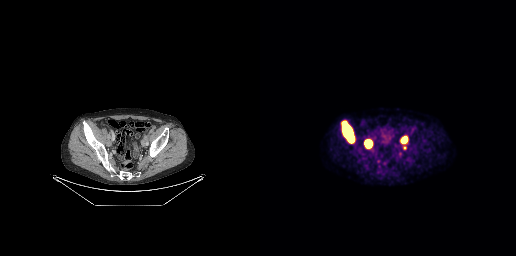
Coordinates are pixels of the whole 516×256 image, on the PET (right) panel. PSMA-avid tumor lesion bounding boxes (x0,y0,x1,y1): [343,122,353,142] [365,140,371,147] [401,137,407,142]. Small PSMA-avid focus (2 to 4 PET voxels across) near (center x, center y): (404, 147).